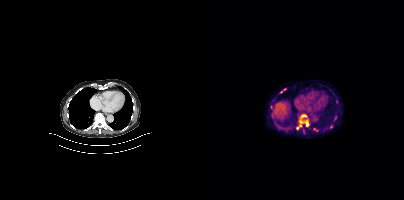
Paired axial CT (left) and PSMA PET (right), 18F tracer. Acquired on Siemens Biograph mCT Flow 20. Slice position z = -493 mm.
Coordinates are pixels of the whole 404×200 image, on the PET (right) panel. PSMA-avid tumor lesion bounding boxes (partial; 2 more foci not listed):
| # | x0 | y0 | x1 | y1 |
|---|---|---|---|---|
| 1 | 296 | 114 | 309 | 129 |
| 2 | 280 | 88 | 285 | 92 |
Small PSMA-avid foci (2 to 4 PET voxels across) near (center x, center y): (336, 101); (331, 127); (271, 107); (335, 118).